Paired axial CT (left) and PSMA PET (right), [18F]PSMA-1007 tracer. Acquired on GE Discovery 690. PET matrix 256×256, 2.7 mm in-plane voxel size.
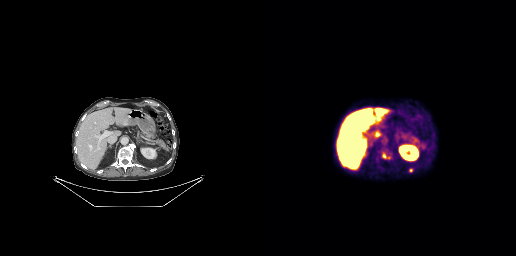
Coordinates are pixels of the whole 516×256 image, on the PET (right) panel. PSMA-avid tumor lesion bounding boxes:
| # | x0 | y0 | x1 | y1 |
|---|---|---|---|---|
| 1 | 409 | 168 | 412 | 172 |
Small PSMA-avid focus (2 to 4 PET voxels across) near (center x, center y): (383, 155).